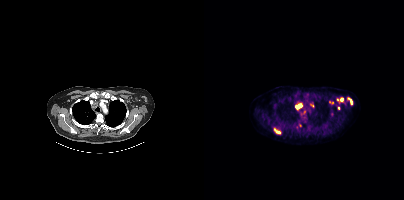
- Left: CT. Right: PSMA PET, same axial level, 18F-PSMA tracer
- acquired on Siemens Biograph mCT Flow 20
Findings: Coordinates are pixels of the whole 404×200 image, on the PET (right) panel. (showing 12 of 14 foci) PSMA-avid tumor lesion bounding boxes (x0, y0)-(x1, y1): (295, 103)-(302, 109); (274, 128)-(280, 133); (337, 98)-(343, 101); (348, 98)-(352, 104); (329, 101)-(333, 104); (303, 109)-(306, 113); (310, 104)-(314, 107); (337, 105)-(339, 109). Small PSMA-avid foci (2 to 4 PET voxels across) near (center x, center y): (306, 94); (332, 113); (300, 125); (296, 126).